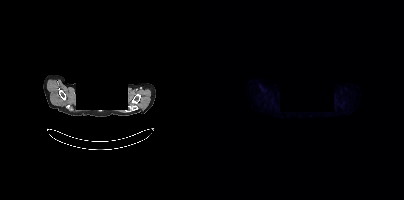
This slice has no annotated PSMA-avid lesion. Two-panel axial: CT | PSMA PET, [18F]PSMA-1007 tracer. Slice 347 of 395. PET matrix 200×200, 4.1 mm in-plane voxel size. The face region was removed for patient privacy by blanking a rectangle over the head.